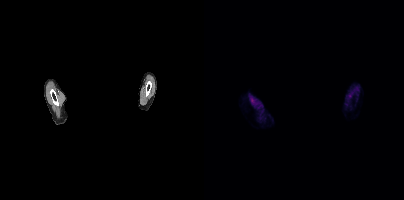
Findings: No tumor lesions annotated on this slice.
Technique: Paired axial CT (left) and PSMA PET (right), [18F]PSMA-1007 tracer.
Note: The head region is masked for de-identification.